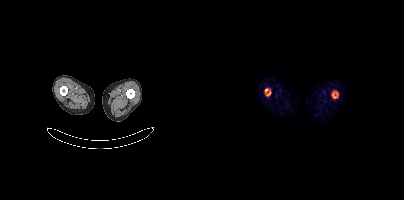
Paired axial CT (left) and PSMA PET (right), 18F tracer. Slice 7 of 401.
Coordinates are pixels of the whole 404×200 image, on the PET (right) panel. PSMA-avid tumor lesion bounding boxes:
| # | x0 | y0 | x1 | y1 |
|---|---|---|---|---|
| 1 | 264 | 88 | 270 | 96 |
| 2 | 332 | 91 | 338 | 98 |